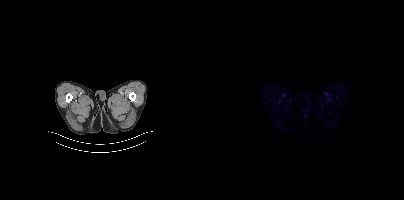
Negative for PSMA-avid disease on this slice.